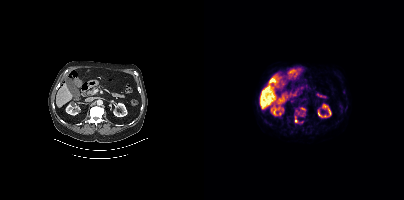
Coordinates are pixels of the whole 404×200 image, on the PET (right) panel. (showing 4 of 7 foci) PSMA-avid tumor lesion bounding boxes (x0,y0,x1,y1): [295,116,297,122] [300,107,305,110]. Small PSMA-avid foci (2 to 4 PET voxels across) near (center x, center y): (298, 113) (301, 121).